The head region is masked for de-identification.
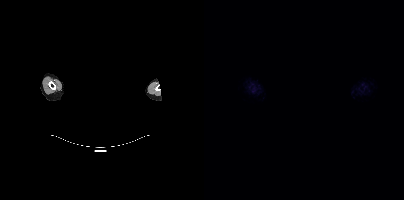
This slice has no annotated PSMA-avid lesion.